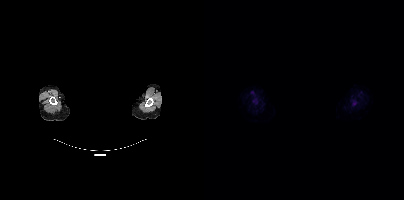
{"image_size":[404,200],"boxes_on":"pet_panel","coord_format":"x0,y0,x1,y1","lesion_bboxes":[[252,98,258,104]],"small_foci_centers":[[355,103]],"deidentification":"head region blanked (face removed)","modality":"PSMA PET/CT","view":"axial","tracer":"[18F]PSMA-1007"}